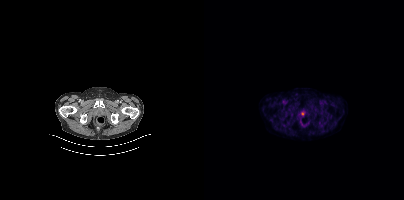
Only PSMA-avid lesion pieces thinner than 2 PET voxels on this slice (not listed).